Two-panel axial: CT | PSMA PET, 18F-PSMA tracer. PET matrix 200×200, 4.1 mm in-plane voxel size.
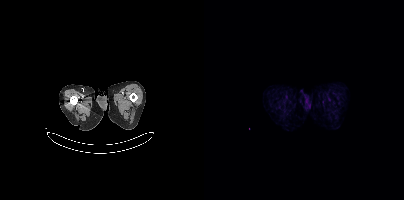
This slice has no annotated PSMA-avid lesion.